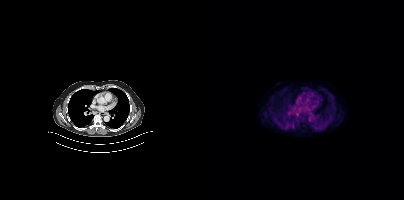
{"image_size":[404,200],"boxes_on":"pet_panel","coord_format":"x0,y0,x1,y1","lesion_bboxes":[[291,124,295,127]],"modality":"PSMA PET/CT","view":"axial","tracer":"18F-PSMA"}